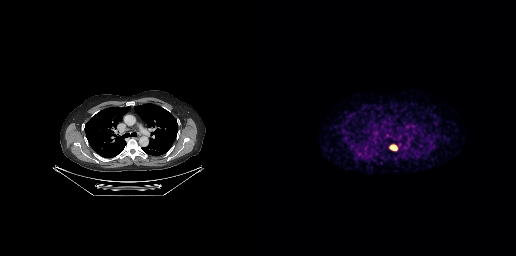
modality: PSMA PET/CT | tracer: [68Ga]Ga-PSMA-11 | view: axial
Coordinates are pixels of the whole 516×256 image, on the PET (right) panel. PSMA-avid tumor lesion bounding box (x0, y0)-(x1, y1): (389, 144)-(397, 150).